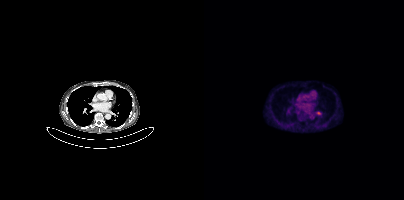
{"modality":"PSMA PET/CT","view":"axial","tracer":"[18F]PSMA-1007","image_size":[404,200],"boxes_on":"pet_panel","coord_format":"x0,y0,x1,y1","partial":true,"lesion_bboxes":[]}